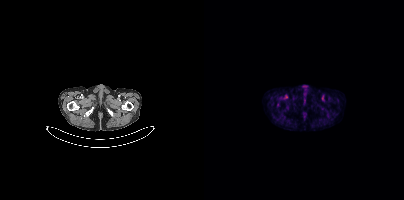
{"image_size":[404,200],"boxes_on":"pet_panel","coord_format":"x0,y0,x1,y1","partial":true,"lesion_bboxes":[],"modality":"PSMA PET/CT","view":"axial","tracer":"18F"}